Paired axial CT (left) and PSMA PET (right), 68Ga-PSMA tracer. Acquired on GE Discovery 690.
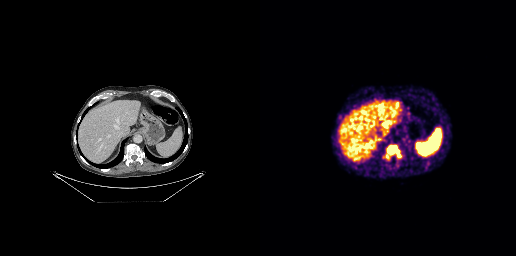
Coordinates are pixels of the whole 516×256 image, on the PET (right) panel. PSMA-avid tumor lesion bounding boxes (partial; 1 more focus not listed):
| # | x0 | y0 | x1 | y1 |
|---|---|---|---|---|
| 1 | 383 | 146 | 398 | 160 |